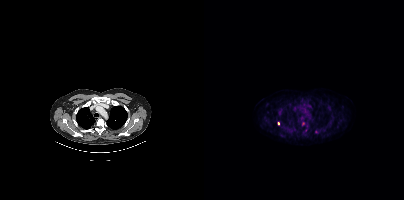
modality: PSMA PET/CT | tracer: 18F-PSMA | view: axial | PET matrix: 200×200
Coordinates are pixels of the whole 404×200 image, on the PET (right) panel. (showing 2 of 4 foci) Small PSMA-avid foci (2 to 4 PET voxels across) near (center x, center y): (303, 123); (278, 123).